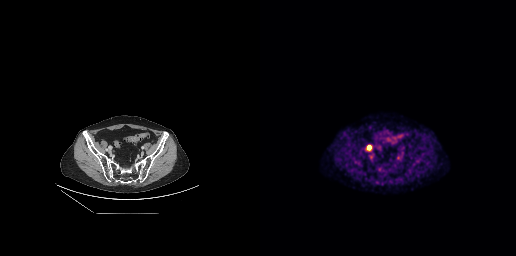
Coordinates are pixels of the whole 516×256 image, on the PET (right) panel. PSMA-avid tumor lesion bounding box (x0,y0,x1,y1): [367,145,371,150]. Two-panel axial: CT | PSMA PET, 18F tracer. Slice 83 of 263. PET matrix 256×256, 2.7 mm in-plane voxel size.